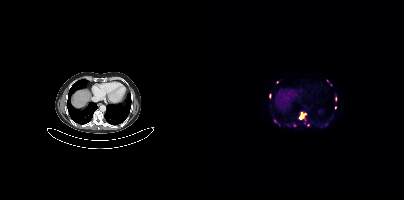
{"modality":"PSMA PET/CT","view":"axial","tracer":"68Ga","image_size":[404,200],"boxes_on":"pet_panel","coord_format":"x0,y0,x1,y1","partial":true,"lesion_bboxes":[[300,113,306,120]],"small_foci_centers":[[294,124],[335,107],[308,124],[327,80],[277,81]]}